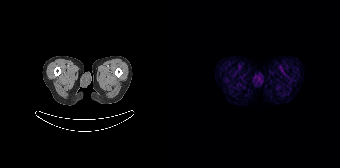
modality: PSMA PET/CT | tracer: [68Ga]Ga-PSMA-11 | view: axial
No tumor lesions annotated on this slice.